Two-panel axial: CT | PSMA PET, 18F tracer. Slice position z = -1485 mm. PET matrix 200×200, 4.1 mm in-plane voxel size.
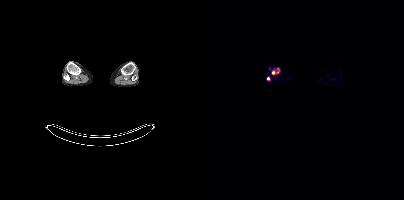
Coordinates are pixels of the whole 404×200 image, on the PET (right) panel. PSMA-avid tumor lesion bounding boxes:
| # | x0 | y0 | x1 | y1 |
|---|---|---|---|---|
| 1 | 276 | 68 | 280 | 72 |
Small PSMA-avid foci (2 to 4 PET voxels across) near (center x, center y): (273, 72); (268, 78).